Technique: Paired axial CT (left) and PSMA PET (right), 18F-PSMA tracer. PET matrix 200×200, 4.1 mm in-plane voxel size.
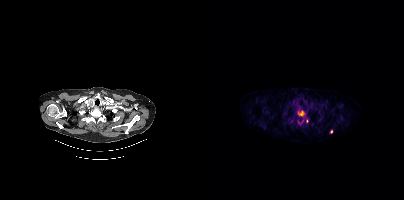
Findings: Coordinates are pixels of the whole 404×200 image, on the PET (right) panel. (showing 2 of 3 foci) PSMA-avid tumor lesion bounding boxes (x1, y1, x2, y2): x1=298 y1=111 x2=304 y2=115 | x1=329 y1=129 x2=333 y2=133.